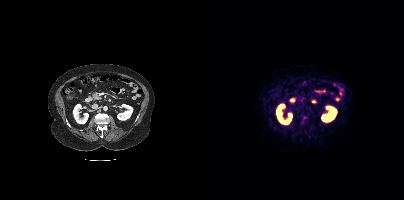
Technique: Paired axial CT (left) and PSMA PET (right), 68Ga-PSMA tracer. slice position z = 543 mm. PET matrix 200×200, 4.1 mm in-plane voxel size.
Findings: This slice has no annotated PSMA-avid lesion.